Two-panel axial: CT | PSMA PET, [18F]PSMA-1007 tracer. Acquired on Siemens Biograph mCT Flow 20. Slice 45 of 435. PET matrix 200×200, 4.1 mm in-plane voxel size.
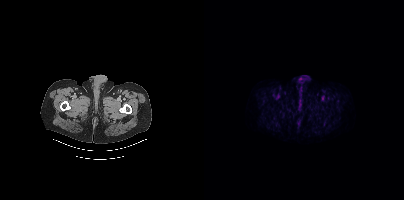
Coordinates are pixels of the whole 404×200 image, on the PET (right) panel. Small PSMA-avid focus (2 to 4 PET voxels across) near (center x, center y): (327, 99).